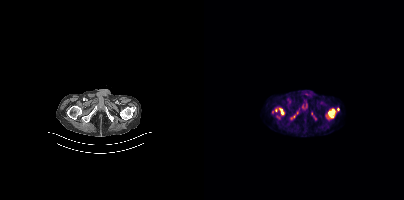
{"modality":"PSMA PET/CT","view":"axial","tracer":"[18F]PSMA-1007","image_size":[404,200],"boxes_on":"pet_panel","coord_format":"x0,y0,x1,y1","lesion_bboxes":[[279,108,284,115]],"small_foci_centers":[[294,116],[276,110]]}